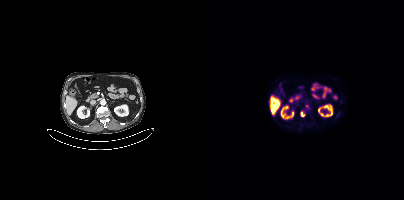
{"modality":"PSMA PET/CT","view":"axial","tracer":"18F","image_size":[404,200],"boxes_on":"pet_panel","coord_format":"x0,y0,x1,y1","partial":true,"lesion_bboxes":[],"small_foci_centers":[[308,106],[304,114]]}